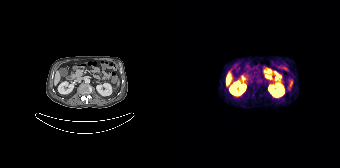
Two-panel axial: CT | PSMA PET, 68Ga-PSMA tracer. Negative for PSMA-avid disease on this slice.